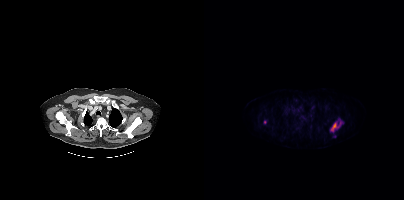
- Two-panel axial: CT | PSMA PET, 18F tracer
- slice 333 of 417
- PET matrix 200×200, 4.1 mm in-plane voxel size
Findings: Coordinates are pixels of the whole 404×200 image, on the PET (right) panel. PSMA-avid tumor lesion bounding box (x0, y0)-(x1, y1): (331, 119)-(343, 130). Small PSMA-avid foci (2 to 4 PET voxels across) near (center x, center y): (334, 136) | (264, 122).